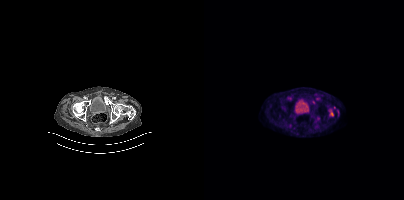
Findings: Coordinates are pixels of the whole 404×200 image, on the PET (right) panel. Small PSMA-avid foci (2 to 4 PET voxels across) near (center x, center y): (317, 98) | (313, 102).
- Left: CT. Right: PSMA PET, same axial level, 18F-PSMA tracer
- slice position z = -1510 mm